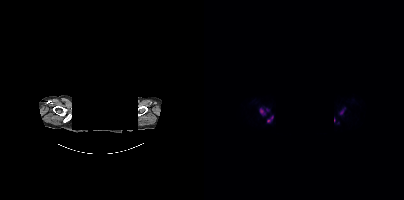
Coordinates are pixels of the whole 404×200 image, on the PET (right) panel. PSMA-avid tumor lesion bounding boxes (x1, y1, x2, y2): x1=259 y1=107 x2=269 y2=115; x1=267 y1=115 x2=273 y2=122; x1=340 y1=109 x2=343 y2=114; x1=334 y1=118 x2=335 y2=122. Left: CT. Right: PSMA PET, same axial level, 18F tracer. A rectangular block over the head has been blanked out for de-identification.